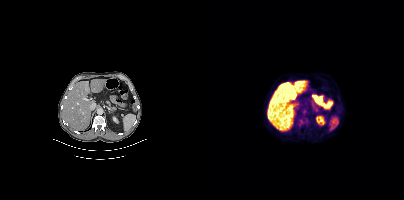
Technique: Left: CT. Right: PSMA PET, same axial level, 18F-PSMA tracer. slice 220 of 423.
Findings: Coordinates are pixels of the whole 404×200 image, on the PET (right) panel. Small PSMA-avid focus (2 to 4 PET voxels across) near (center x, center y): (300, 120).